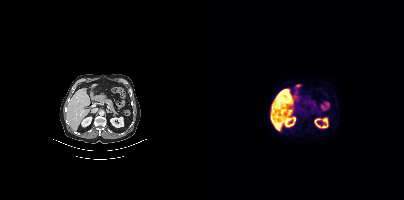
Negative for PSMA-avid disease on this slice.